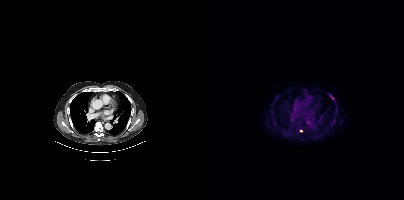
Technique: Two-panel axial: CT | PSMA PET, 18F tracer. acquired on Siemens Biograph mCT Flow 20. PET matrix 200×200, 4.1 mm in-plane voxel size.
Findings: Coordinates are pixels of the whole 404×200 image, on the PET (right) panel. Small PSMA-avid foci (2 to 4 PET voxels across) near (center x, center y): (301, 131) / (332, 97).